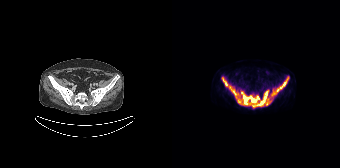
{"modality":"PSMA PET/CT","view":"axial","tracer":"18F","image_size":[340,168],"boxes_on":"pet_panel","coord_format":"x0,y0,x1,y1","lesion_bboxes":[[229,77,288,107],[222,77,227,86]]}